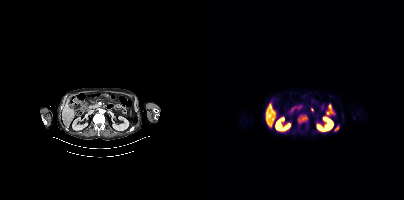
Left: CT. Right: PSMA PET, same axial level, 18F-PSMA tracer. Acquired on Siemens Biograph mCT Flow 20. Slice 203 of 415. Coordinates are pixels of the whole 404×200 image, on the PET (right) panel. PSMA-avid tumor lesion bounding boxes (x1, y1, x2, y2): x1=298 y1=115 x2=307 y2=123 | x1=334 y1=125 x2=339 y2=131.